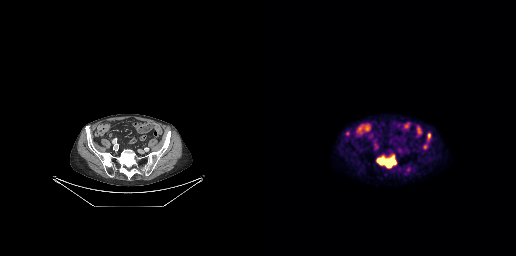
Findings: Coordinates are pixels of the whole 516×256 image, on the PET (right) panel. PSMA-avid tumor lesion bounding boxes (x1, y1, x2, y2): x1=377 y1=156 x2=395 y2=167 / x1=427 y1=133 x2=430 y2=140. Small PSMA-avid focus (2 to 4 PET voxels across) near (center x, center y): (347, 133).
- Two-panel axial: CT | PSMA PET, 18F tracer
- PET matrix 256×256, 2.7 mm in-plane voxel size